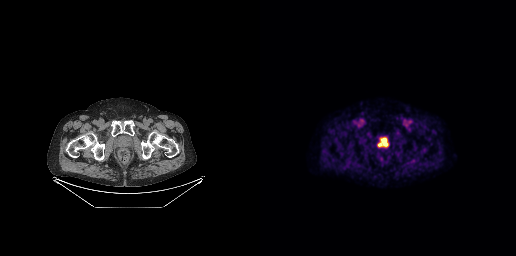
modality: PSMA PET/CT | tracer: 18F | view: axial | PET matrix: 256×256
Coordinates are pixels of the whole 516×256 image, on the PET (right) panel. PSMA-avid tumor lesion bounding box (x0, y0)-(x1, y1): (378, 137)-(388, 146).